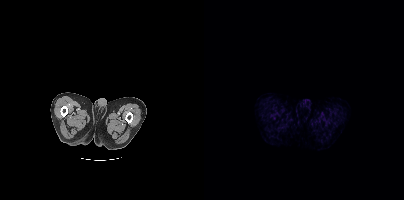
No PSMA-avid tumor lesions on this slice.
modality: PSMA PET/CT | tracer: [18F]PSMA-1007 | view: axial